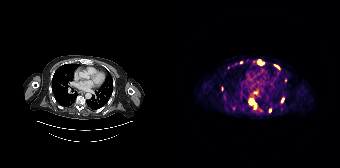
Left: CT. Right: PSMA PET, same axial level, 68Ga-PSMA tracer. Slice 144 of 195.
Coordinates are pixels of the whole 340×168 image, on the PET (right) panel. PSMA-avid tumor lesion bounding boxes (partial; 1 more focus not listed):
| # | x0 | y0 | x1 | y1 |
|---|---|---|---|---|
| 1 | 249 | 99 | 256 | 105 |
| 2 | 258 | 60 | 263 | 64 |
| 3 | 275 | 65 | 279 | 68 |
Small PSMA-avid foci (2 to 4 PET voxels across) near (center x, center y): (255, 92); (270, 110); (282, 100); (255, 107); (240, 62).